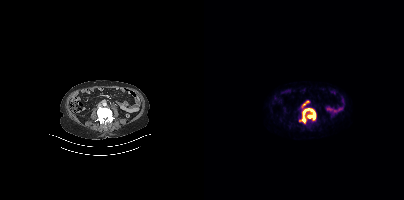
Technique: Paired axial CT (left) and PSMA PET (right), [68Ga]Ga-PSMA-11 tracer. acquired on Siemens Biograph mCT Flow 20. PET matrix 200×200, 4.1 mm in-plane voxel size.
Findings: Coordinates are pixels of the whole 404×200 image, on the PET (right) panel. PSMA-avid tumor lesion bounding box (x1, y1, x2, y2): x1=299 y1=108 x2=315 y2=122. Small PSMA-avid foci (2 to 4 PET voxels across) near (center x, center y): (303, 106) | (309, 121).